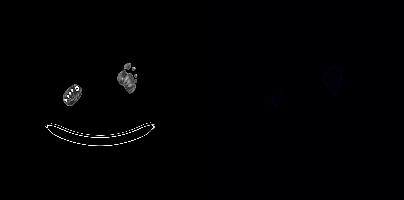
- Left: CT. Right: PSMA PET, same axial level, [18F]PSMA-1007 tracer
- slice position z = -1967 mm
Findings: This slice has no annotated PSMA-avid lesion.